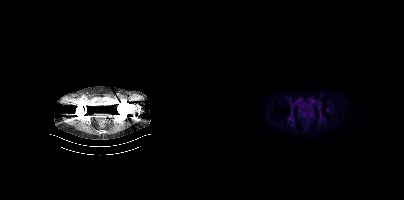
This slice has no annotated PSMA-avid lesion. Left: CT. Right: PSMA PET, same axial level, [18F]PSMA-1007 tracer. Slice 72 of 401.